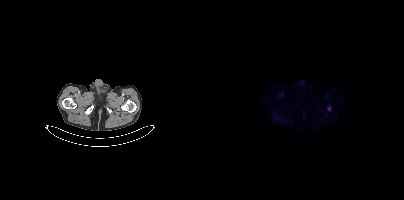
Technique: Two-panel axial: CT | PSMA PET, [18F]PSMA-1007 tracer.
Findings: Coordinates are pixels of the whole 404×200 image, on the PET (right) panel. PSMA-avid tumor lesion bounding box (x0, y0)-(x1, y1): (328, 106)-(330, 110).